Head region blanked for anonymization (face removed).
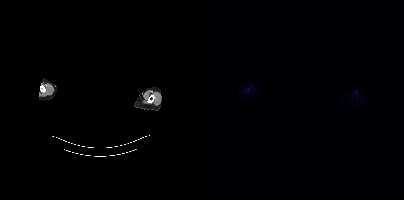
No tumor lesions annotated on this slice.